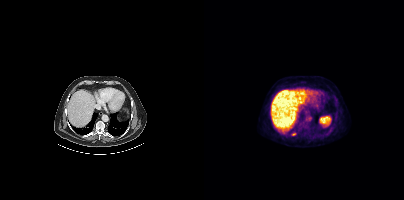
- Paired axial CT (left) and PSMA PET (right), 18F tracer
- slice position z = -1024 mm
- PET matrix 200×200, 4.1 mm in-plane voxel size
Findings: Coordinates are pixels of the whole 404×200 image, on the PET (right) panel. Small PSMA-avid focus (2 to 4 PET voxels across) near (center x, center y): (293, 134).